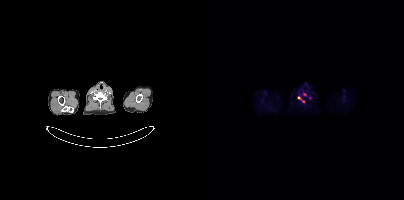
Technique: Paired axial CT (left) and PSMA PET (right), 18F tracer. acquired on Siemens Biograph mCT Flow 20.
Findings: Coordinates are pixels of the whole 404×200 image, on the PET (right) panel. PSMA-avid tumor lesion bounding box (x0, y0)-(x1, y1): (297, 96)-(304, 103). Small PSMA-avid foci (2 to 4 PET voxels across) near (center x, center y): (304, 94); (309, 97).